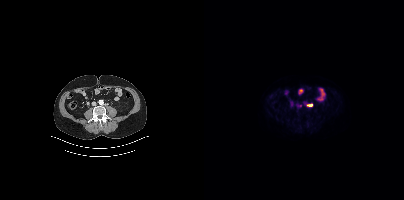
Coordinates are pixels of the whole 404×200 image, on the PET (right) panel. PSMA-avid tumor lesion bounding box (x0, y0)-(x1, y1): (307, 104)-(312, 106). Small PSMA-avid focus (2 to 4 PET voxels across) near (center x, center y): (300, 105). Left: CT. Right: PSMA PET, same axial level, [18F]PSMA-1007 tracer. Acquired on Siemens Biograph mCT Flow 20.